Two-panel axial: CT | PSMA PET, [68Ga]Ga-PSMA-11 tracer. Slice position z = -1024 mm.
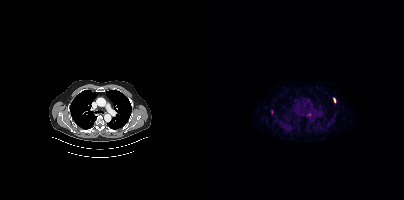
Coordinates are pixels of the whole 404×200 image, on the PET (right) panel. PSMA-avid tumor lesion bounding box (x0,y0,x1,y1): [333,98,335,102].